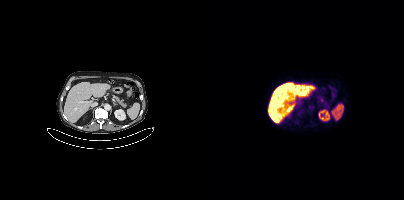
Findings: No PSMA-avid tumor lesions on this slice.
Technique: Two-panel axial: CT | PSMA PET, 18F tracer. acquired on Siemens Biograph mCT Flow 20. slice position z = -734 mm.